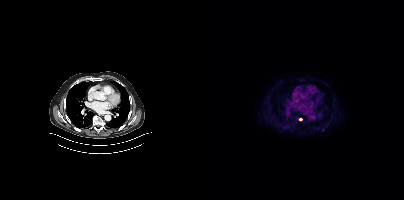
Paired axial CT (left) and PSMA PET (right), 18F tracer. PET matrix 200×200, 4.1 mm in-plane voxel size. Coordinates are pixels of the whole 404×200 image, on the PET (right) panel. (showing 1 of 2 foci) Small PSMA-avid focus (2 to 4 PET voxels across) near (center x, center y): (300, 119).